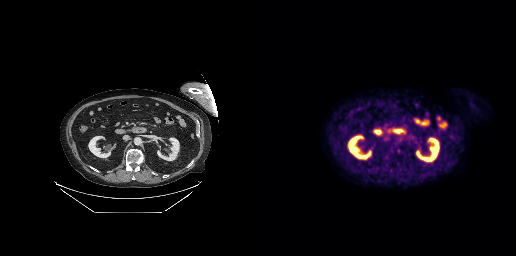
modality: PSMA PET/CT | tracer: 18F-PSMA | view: axial
No tumor lesions annotated on this slice.